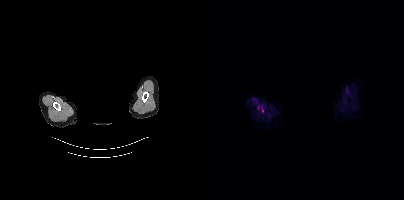
A rectangle over the head was blacked out to remove identifiable facial features.
Coordinates are pixels of the whole 404×200 image, on the PET (right) panel. Small PSMA-avid focus (2 to 4 PET voxels across) near (center x, center y): (262, 110).